Privacy masking over the head, with the pixels inside a rectangle set to black. Paired axial CT (left) and PSMA PET (right), 18F-PSMA tracer.
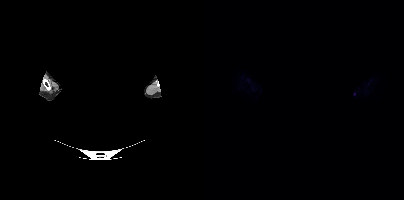
Negative for PSMA-avid disease on this slice.